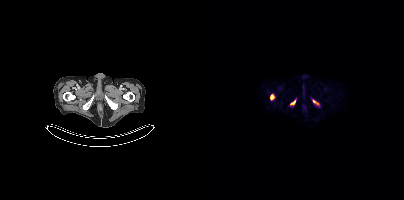
Coordinates are pixels of the whole 404×200 image, on the PET (right) panel. PSMA-avid tumor lesion bounding boxes (x0,y0,x1,y1): [270,94,274,99] [291,100,295,104] [313,100,318,104].